Paired axial CT (left) and PSMA PET (right), 18F tracer. Acquired on Siemens Biograph mCT Flow 20. PET matrix 200×200, 4.1 mm in-plane voxel size.
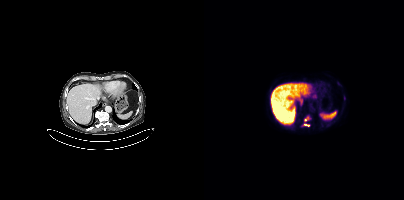
Coordinates are pixels of the whole 404×200 image, on the PET (right) panel. PSMA-avid tumor lesion bounding boxes:
| # | x0 | y0 | x1 | y1 |
|---|---|---|---|---|
| 1 | 304 | 124 | 309 | 126 |
Small PSMA-avid foci (2 to 4 PET voxels across) near (center x, center y): (306, 118); (344, 98).